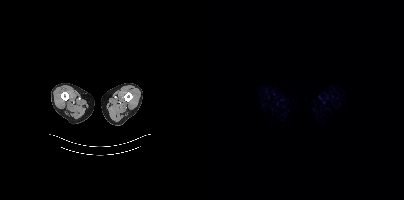
No PSMA-avid tumor lesions on this slice. Two-panel axial: CT | PSMA PET, [18F]PSMA-1007 tracer. PET matrix 200×200, 4.1 mm in-plane voxel size.